Paired axial CT (left) and PSMA PET (right), 18F tracer.
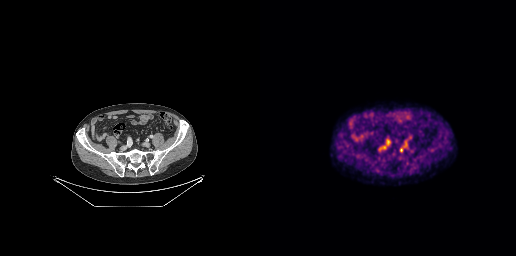
Coordinates are pixels of the whole 516×256 image, on the PET (right) panel. Small PSMA-avid focus (2 to 4 PET voxels across) near (center x, center y): (401, 150).